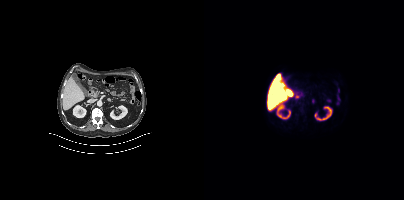
- Two-panel axial: CT | PSMA PET, 18F tracer
- slice position z = -736 mm
Findings: No PSMA-avid tumor lesions on this slice.